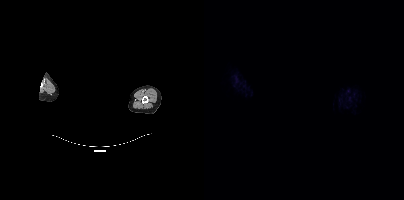
Negative for PSMA-avid disease on this slice. Facial anatomy redacted by setting a rectangular region of the head to black. Two-panel axial: CT | PSMA PET, 18F tracer.